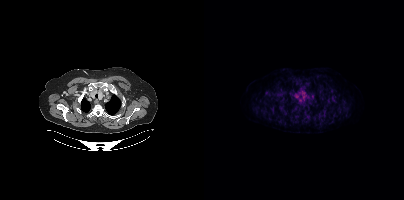
{"modality":"PSMA PET/CT","view":"axial","tracer":"[18F]PSMA-1007","image_size":[404,200],"boxes_on":"pet_panel","coord_format":"x0,y0,x1,y1","lesion_bboxes":[],"small_foci_centers":[[332,98]]}